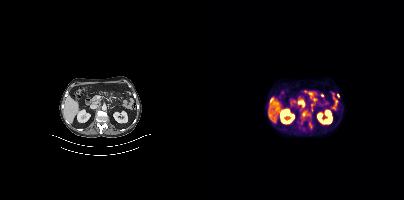
{"modality":"PSMA PET/CT","view":"axial","tracer":"18F","image_size":[404,200],"boxes_on":"pet_panel","coord_format":"x0,y0,x1,y1","partial":true,"lesion_bboxes":[[301,113,310,119],[309,122,312,128]],"small_foci_centers":[[303,105],[338,95]]}